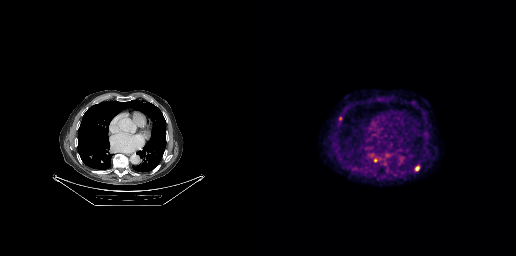
Findings: Coordinates are pixels of the whole 516×256 image, on the PET (right) panel. PSMA-avid tumor lesion bounding boxes (x0,y0,x1,y1): [381,158,389,166]; [415,165,419,171]; [374,158,377,162]. Small PSMA-avid foci (2 to 4 PET voxels across) near (center x, center y): (340, 118); (372, 155).
Technique: Left: CT. Right: PSMA PET, same axial level, [18F]PSMA-1007 tracer.